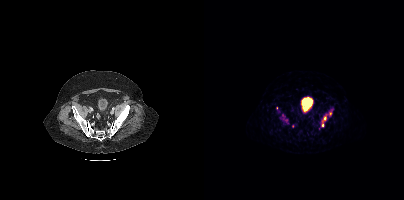
Coordinates are pixels of the whole 404×200 image, on the PET (right) panel. (showing 1 of 3 foci) PSMA-avid tumor lesion bounding box (x0, y0)-(x1, y1): (320, 108)-(333, 126). Paired axial CT (left) and PSMA PET (right), 68Ga tracer. Slice 108 of 444.